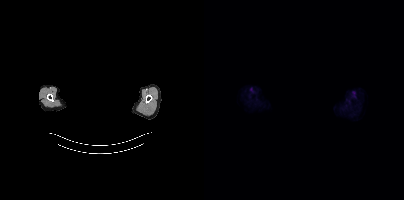
redaction: head region blanked (face removed) | modality: PSMA PET/CT | tracer: [18F]PSMA-1007 | view: axial | PET matrix: 200×200
No PSMA-avid tumor lesions on this slice.